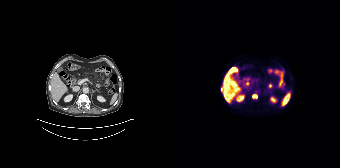
Findings: Coordinates are pixels of the whole 340×168 image, on the PET (right) panel. (showing 1 of 2 foci) PSMA-avid tumor lesion bounding box (x0, y0)-(x1, y1): (252, 94)-(257, 98).
Technique: Two-panel axial: CT | PSMA PET, [18F]PSMA-1007 tracer. PET matrix 168×168, 4.1 mm in-plane voxel size.